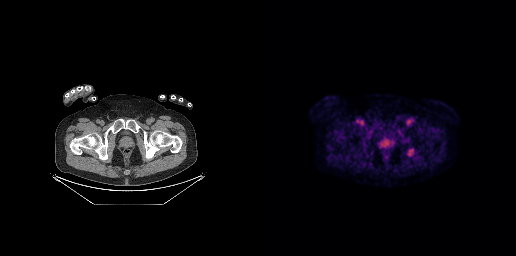
Coordinates are pixels of the whole 516×256 image, on the PET (right) panel. PSMA-avid tumor lesion bounding box (x1, y1, x2, y2): x1=407 y1=148 x2=414 y2=156.